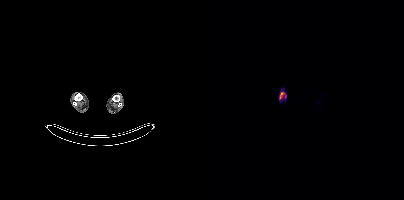
modality: PSMA PET/CT | tracer: 18F | view: axial | PET matrix: 200×200
Coordinates are pixels of the whole 404×200 image, on the PET (right) panel. PSMA-avid tumor lesion bounding box (x0,y0,x1,y1): [279,92,286,99].